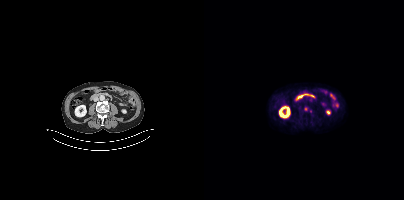
{"image_size":[404,200],"boxes_on":"pet_panel","coord_format":"x0,y0,x1,y1","partial":true,"lesion_bboxes":[],"small_foci_centers":[[305,109]],"modality":"PSMA PET/CT","view":"axial","tracer":"[18F]PSMA-1007"}